Technique: Left: CT. Right: PSMA PET, same axial level, [18F]PSMA-1007 tracer. acquired on Siemens Biograph mCT Flow 20. slice 303 of 389. PET matrix 200×200, 4.1 mm in-plane voxel size.
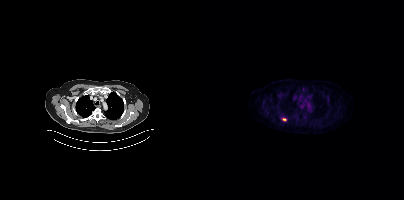
Findings: Coordinates are pixels of the whole 404×200 image, on the PET (right) panel. PSMA-avid tumor lesion bounding box (x0,y0,x1,y1): [282,118,286,121].